- Paired axial CT (left) and PSMA PET (right), [18F]PSMA-1007 tracer
- acquired on GE Discovery 690
- the head region is masked for de-identification
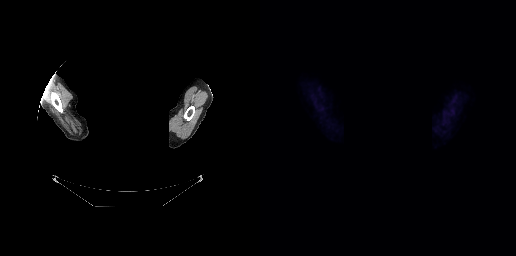
Findings: Negative for PSMA-avid disease on this slice.